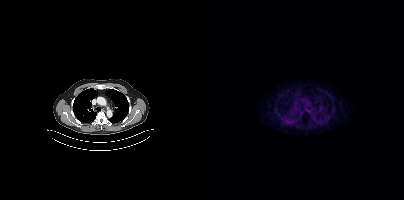
Findings: No tumor lesions annotated on this slice.
- Left: CT. Right: PSMA PET, same axial level, 68Ga-PSMA tracer
- PET matrix 200×200, 4.1 mm in-plane voxel size